modality: PSMA PET/CT | tracer: 18F | view: axial | PET matrix: 200×200
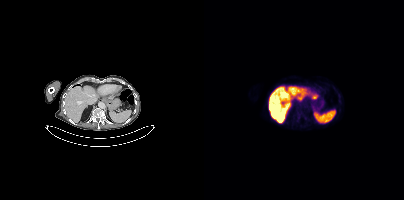
This slice has no annotated PSMA-avid lesion.